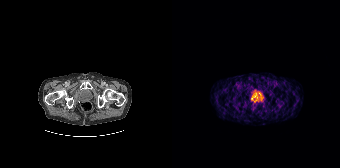
Technique: Paired axial CT (left) and PSMA PET (right), [68Ga]Ga-PSMA-11 tracer. acquired on Siemens Biograph 64-4R TruePoint. PET matrix 168×168, 4.1 mm in-plane voxel size.
Findings: No PSMA-avid tumor lesions on this slice.